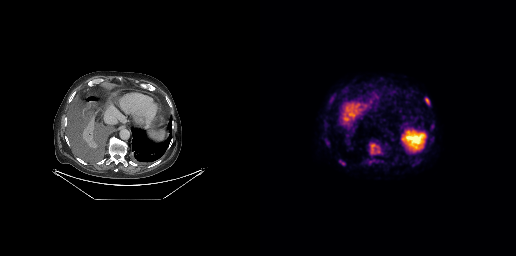
Paired axial CT (left) and PSMA PET (right), 18F tracer.
Coordinates are pixels of the whole 516×256 image, on the PET (right) panel. PSMA-avid tumor lesion bounding boxes:
| # | x0 | y0 | x1 | y1 |
|---|---|---|---|---|
| 1 | 370 | 143 | 379 | 153 |
| 2 | 425 | 98 | 429 | 104 |
Small PSMA-avid focus (2 to 4 PET voxels across) near (center x, center y): (342, 163).